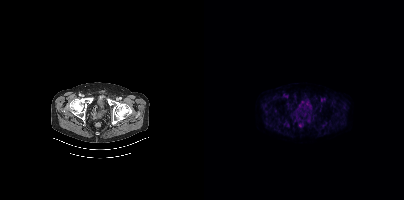
Left: CT. Right: PSMA PET, same axial level, 18F-PSMA tracer. Negative for PSMA-avid disease on this slice.